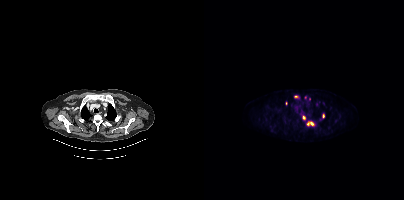
Coordinates are pixels of the whole 404×200 image, on the PET (right) panel. PSMA-avid tumor lesion bounding boxes (x0, y0)-(x1, y1): (307, 122)-(314, 125); (294, 95)-(298, 98). Small PSMA-avid foci (2 to 4 PET voxels across) near (center x, center y): (304, 117); (323, 115); (309, 99); (316, 104); (286, 103); (330, 107); (305, 97).